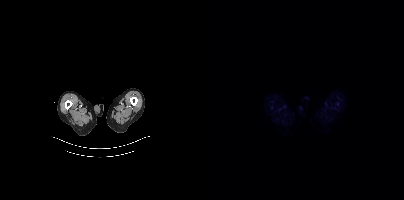
- Paired axial CT (left) and PSMA PET (right), 18F tracer
- slice position z = -1538 mm
Findings: Negative for PSMA-avid disease on this slice.